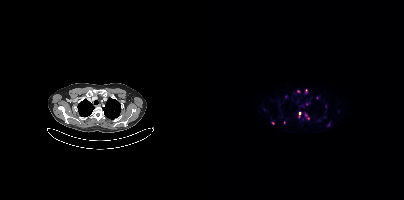
- Two-panel axial: CT | PSMA PET, 68Ga tracer
- acquired on Siemens Biograph mCT Flow 20
- PET matrix 200×200, 4.1 mm in-plane voxel size
Findings: Coordinates are pixels of the whole 404×200 image, on the PET (right) panel. (showing 7 of 10 foci) PSMA-avid tumor lesion bounding box (x1, y1, x2, y2): x1=298 y1=112 x2=300 y2=117. Small PSMA-avid foci (2 to 4 PET voxels across) near (center x, center y): (306, 115) | (286, 96) | (298, 91) | (306, 91) | (284, 122) | (272, 122).